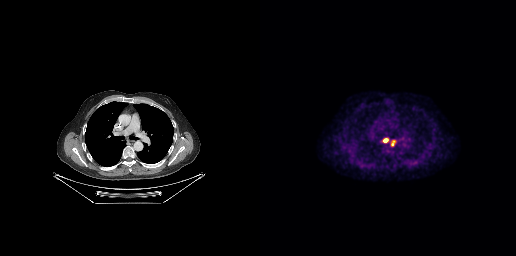
{"modality":"PSMA PET/CT","view":"axial","tracer":"18F-PSMA","image_size":[516,256],"boxes_on":"pet_panel","coord_format":"x0,y0,x1,y1","lesion_bboxes":[[383,138,388,142],[391,141,394,145]]}